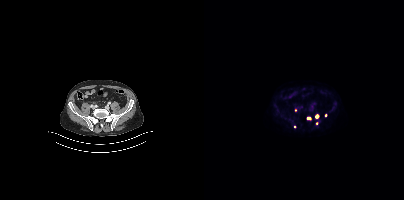
Coordinates are pixels of the whole 404×200 image, on the PET (right) panel. (showing 3 of 6 foci) Small PSMA-avid foci (2 to 4 PET voxels across) near (center x, center y): (308, 118) | (317, 116) | (316, 123).